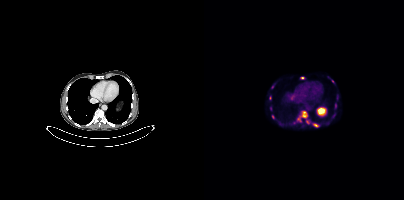
Coordinates are pixels of the whole 404×200 image, on the PET (right) panel. (showing 5 of 7 foci) PSMA-avid tumor lesion bounding boxes (x0,y0,x1,y1): [297,111,307,121]; [313,123,318,126]. Small PSMA-avid foci (2 to 4 PET voxels across) near (center x, center y): (302, 78); (307, 121); (332, 81).
modality: PSMA PET/CT | tracer: [18F]PSMA-1007 | view: axial